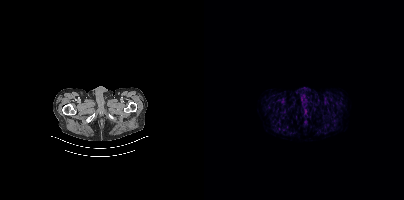
No PSMA-avid tumor lesions on this slice.